Technique: Paired axial CT (left) and PSMA PET (right), 18F-PSMA tracer. slice position z = -612 mm.
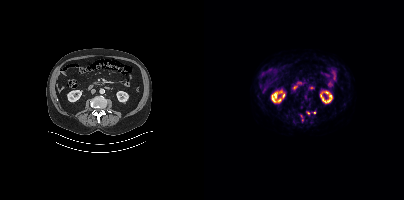
Findings: Coordinates are pixels of the whole 404×200 image, on the PET (right) panel. (showing 2 of 3 foci) Small PSMA-avid foci (2 to 4 PET voxels across) near (center x, center y): (308, 112) | (313, 112).